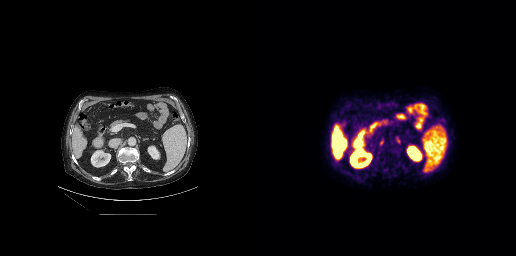
Findings: Coordinates are pixels of the whole 516×256 image, on the PET (right) panel. Small PSMA-avid focus (2 to 4 PET voxels across) near (center x, center y): (383, 163).
Technique: Left: CT. Right: PSMA PET, same axial level, 18F tracer. slice position z = -402 mm. PET matrix 256×256, 2.7 mm in-plane voxel size.